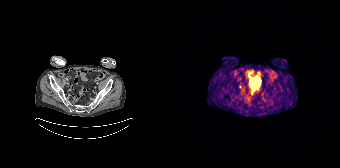
Two-panel axial: CT | PSMA PET, [68Ga]Ga-PSMA-11 tracer. Slice position z = -620 mm. PET matrix 168×168, 4.1 mm in-plane voxel size. Coordinates are pixels of the whole 340×168 image, on the PET (right) panel. Small PSMA-avid focus (2 to 4 PET voxels across) near (center x, center y): (240, 87).